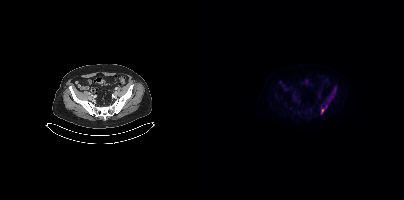
Findings: Coordinates are pixels of the whole 404×200 image, on the PET (right) panel. (showing 1 of 2 foci) PSMA-avid tumor lesion bounding box (x1, y1, x2, y2): x1=321 y1=109 x2=324 y2=113.
- Paired axial CT (left) and PSMA PET (right), [18F]PSMA-1007 tracer
- slice 96 of 403